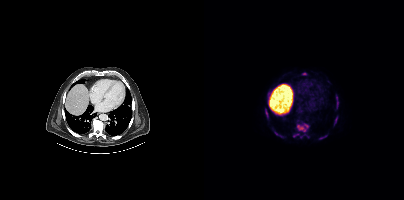
{"modality":"PSMA PET/CT","view":"axial","tracer":"18F","image_size":[404,200],"boxes_on":"pet_panel","coord_format":"x0,y0,x1,y1","partial":true,"lesion_bboxes":[[297,123,309,132],[336,94,338,102],[334,116,337,125],[265,110,268,117],[293,134,299,137],[274,131,278,135],[322,135,327,138]],"small_foci_centers":[[300,136]]}